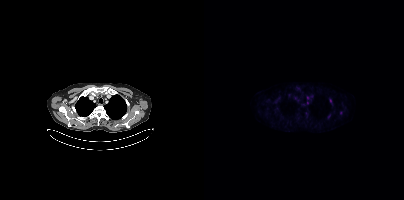
Coordinates are pixels of the whole 404×200 image, on the PET (right) panel. (showing 5 of 6 foci) Small PSMA-avid foci (2 to 4 PET voxels across) near (center x, center y): (328, 116); (306, 115); (330, 101); (340, 112); (307, 96). Paired axial CT (left) and PSMA PET (right), 18F-PSMA tracer.